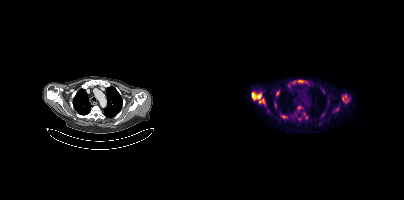
Coordinates are pixels of the whole 404×200 image, on the PET (right) panel. (showing 9 of 13 foci) PSMA-avid tumor lesion bounding boxes (x1, y1, x2, y2): x1=252 y1=92 x2=261 y2=99 | x1=342 y1=95 x2=348 y2=102 | x1=297 y1=80 x2=306 y2=83 | x1=282 y1=115 x2=287 y2=118 | x1=276 y1=91 x2=279 y2=96 | x1=259 y1=99 x2=264 y2=103 | x1=297 y1=106 x2=300 y2=110. Small PSMA-avid foci (2 to 4 PET voxels across) near (center x, center y): (275, 105) | (306, 117). Paired axial CT (left) and PSMA PET (right), [18F]PSMA-1007 tracer. PET matrix 200×200, 4.1 mm in-plane voxel size.